- Left: CT. Right: PSMA PET, same axial level, 68Ga tracer
- acquired on GE Discovery 690
- PET matrix 256×256, 2.7 mm in-plane voxel size
- a rectangle over the head was blacked out to remove identifiable facial features
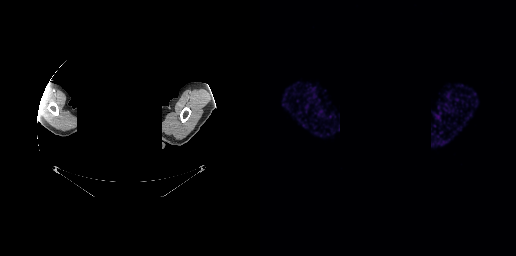
Findings: No tumor lesions annotated on this slice.